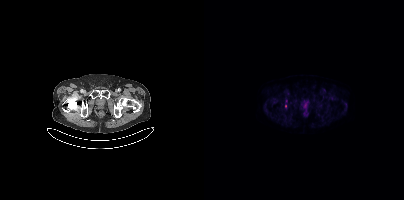
{"modality":"PSMA PET/CT","view":"axial","tracer":"[18F]PSMA-1007","image_size":[404,200],"boxes_on":"pet_panel","coord_format":"x0,y0,x1,y1","lesion_bboxes":[],"small_foci_centers":[[285,106]]}